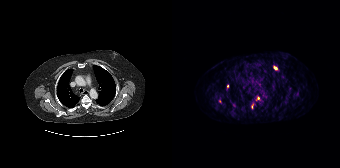
Coordinates are pixels of the whole 340×168 image, on the PET (right) panel. (showing 2 of 5 foci) Small PSMA-avid foci (2 to 4 PET voxels across) near (center x, center y): (275, 68), (258, 98).